- Left: CT. Right: PSMA PET, same axial level, [18F]PSMA-1007 tracer
- PET matrix 200×200, 4.1 mm in-plane voxel size
- privacy masking over the head, with the pixels inside a rectangle set to black
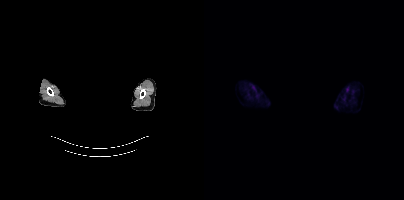
Findings: No tumor lesions annotated on this slice.